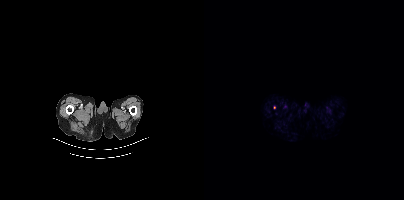
Findings: Coordinates are pixels of the whole 404×200 image, on the PET (right) panel. Small PSMA-avid focus (2 to 4 PET voxels across) near (center x, center y): (274, 107).
- Two-panel axial: CT | PSMA PET, [68Ga]Ga-PSMA-11 tracer
- PET matrix 200×200, 4.1 mm in-plane voxel size